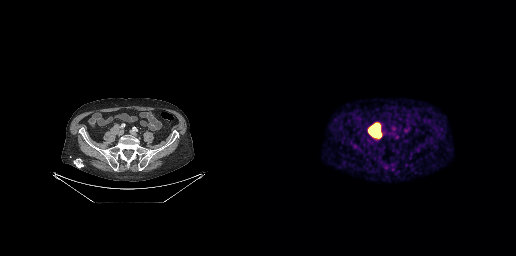
Coordinates are pixels of the whole 516×256 image, on the PET (right) panel. PSMA-avid tumor lesion bounding box (x1, y1, x2, y2): x1=370 y1=125 x2=378 y2=135.